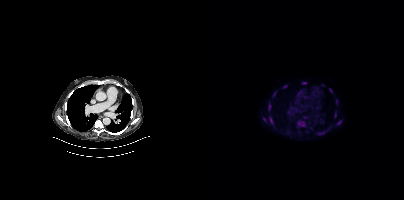
Technique: Left: CT. Right: PSMA PET, same axial level, [18F]PSMA-1007 tracer. acquired on Siemens Biograph mCT Flow 20.
Findings: Coordinates are pixels of the whole 404×200 image, on the PET (right) panel. PSMA-avid tumor lesion bounding boxes (x0, y0)-(x1, y1): (297, 120)-(306, 127) | (269, 117)-(273, 124) | (268, 102)-(270, 110) | (337, 121)-(341, 124) | (329, 88)-(332, 92) | (302, 82)-(306, 83) | (336, 100)-(337, 104) | (335, 113)-(336, 117). Small PSMA-avid foci (2 to 4 PET voxels across) near (center x, center y): (284, 86) | (264, 119) | (274, 93) | (305, 117).